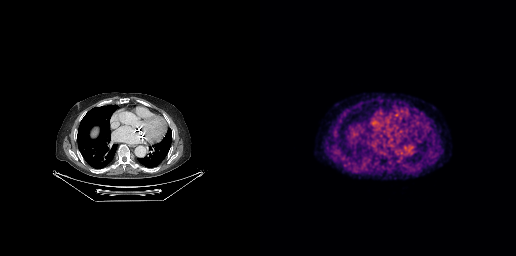
No PSMA-avid tumor lesions on this slice.